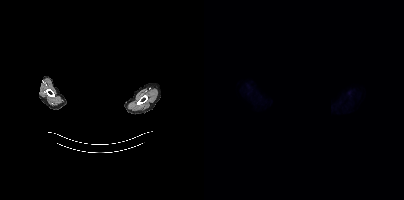
- Two-panel axial: CT | PSMA PET, [18F]PSMA-1007 tracer
- acquired on Siemens Biograph mCT Flow 20
- slice 347 of 383
- de-identified by setting a box covering the face to black before release
Findings: No tumor lesions annotated on this slice.